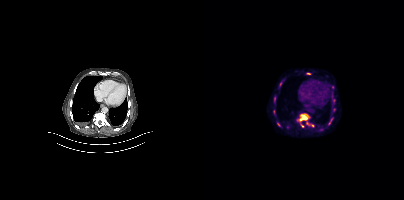
Coordinates are pixels of the whole 404×200 image, on the PET (right) panel. (showing 8 of 9 foci) PSMA-avid tumor lesion bounding boxes (x0, y0)-(x1, y1): (296, 113)-(314, 127) / (328, 118)-(333, 124) / (279, 82)-(282, 86) / (306, 73)-(310, 74). Small PSMA-avid foci (2 to 4 PET voxels across) near (center x, center y): (334, 109) / (332, 87) / (274, 98) / (278, 124).